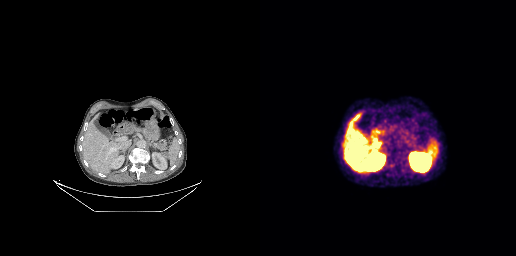
No tumor lesions annotated on this slice.